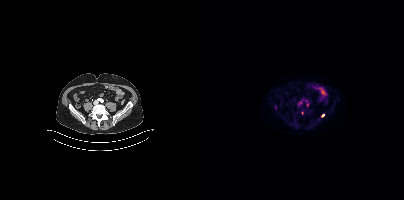
{"image_size":[404,200],"boxes_on":"pet_panel","coord_format":"x0,y0,x1,y1","partial":true,"lesion_bboxes":[],"small_foci_centers":[[275,107],[307,104],[323,115]],"modality":"PSMA PET/CT","view":"axial","tracer":"18F-PSMA"}